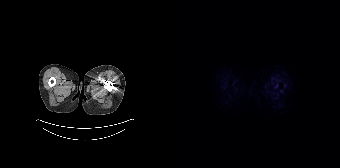
Negative for PSMA-avid disease on this slice.